Left: CT. Right: PSMA PET, same axial level, 68Ga-PSMA tracer. Slice position z = -1348 mm. PET matrix 168×168, 4.1 mm in-plane voxel size.
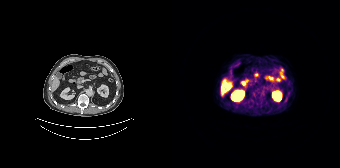
No tumor lesions annotated on this slice.